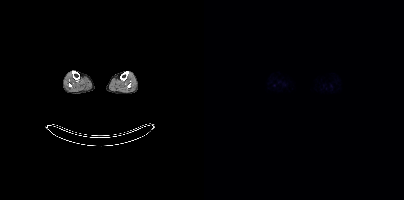
{"modality":"PSMA PET/CT","view":"axial","tracer":"18F","image_size":[404,200],"boxes_on":"pet_panel","coord_format":"x0,y0,x1,y1","psma_avid_lesions":false}